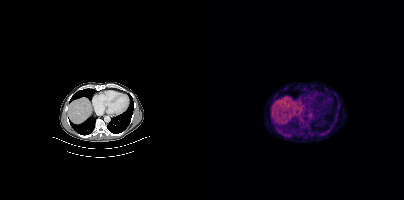
{"image_size":[404,200],"boxes_on":"pet_panel","coord_format":"x0,y0,x1,y1","lesion_bboxes":[[321,131,326,136],[299,116,303,120],[285,133,289,137]],"modality":"PSMA PET/CT","view":"axial","tracer":"18F"}